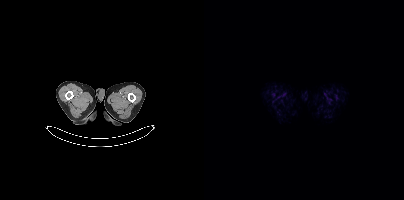
No tumor lesions annotated on this slice.